Technique: Paired axial CT (left) and PSMA PET (right), 18F tracer. slice position z = -1268 mm.
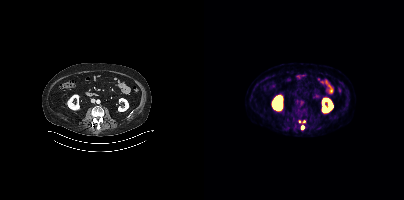
Findings: Coordinates are pixels of the whole 404×200 image, on the PET (right) panel. Small PSMA-avid foci (2 to 4 PET voxels across) near (center x, center y): (304, 121); (299, 121); (302, 127).